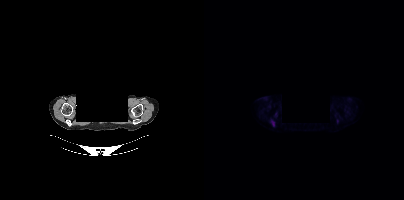
Left: CT. Right: PSMA PET, same axial level, 18F tracer. Acquired on Siemens Biograph mCT Flow 20. Head region blanked for anonymization (face removed). Coordinates are pixels of the whole 404×200 image, on the PET (right) panel. (showing 1 of 2 foci) PSMA-avid tumor lesion bounding box (x1, y1, x2, y2): x1=272 y1=121 x2=274 y2=125.